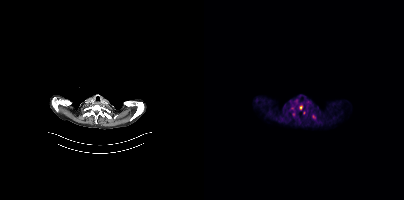
Coordinates are pixels of the whole 404×200 image, on the PET (right) panel. (showing 2 of 3 foci) Small PSMA-avid foci (2 to 4 PET voxels across) near (center x, center y): (300, 107) / (313, 116). Paired axial CT (left) and PSMA PET (right), 18F tracer.